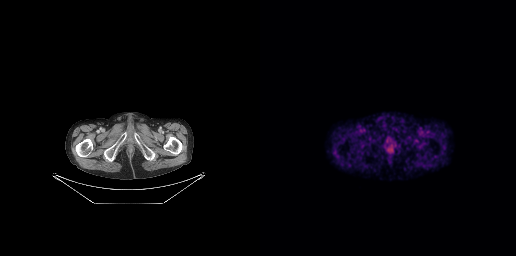
Only PSMA-avid lesion pieces thinner than 2 PET voxels on this slice (not listed).